- Left: CT. Right: PSMA PET, same axial level, 68Ga tracer
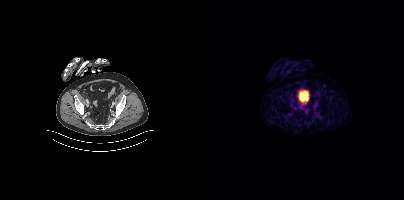
Findings: Negative for PSMA-avid disease on this slice.